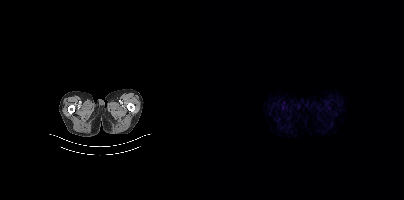
Technique: Two-panel axial: CT | PSMA PET, [18F]PSMA-1007 tracer. acquired on Siemens Biograph mCT Flow 20. slice position z = -992 mm.
Findings: Negative for PSMA-avid disease on this slice.